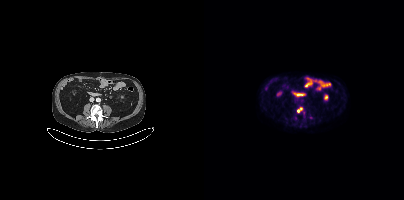
- Two-panel axial: CT | PSMA PET, 18F tracer
Findings: Coordinates are pixels of the whole 404×200 image, on the PET (right) panel. PSMA-avid tumor lesion bounding box (x0,y0,x1,y1): [297,107,302,112]. Small PSMA-avid focus (2 to 4 PET voxels across) near (center x, center y): (311, 117).